- Paired axial CT (left) and PSMA PET (right), 18F-PSMA tracer
- slice 116 of 401
- PET matrix 200×200, 4.1 mm in-plane voxel size
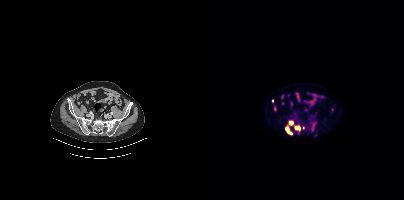
Findings: Coordinates are pixels of the whole 404×200 image, on the PET (right) panel. (showing 5 of 6 foci) PSMA-avid tumor lesion bounding boxes (x1, y1, x2, y2): x1=285 y1=126 x2=292 y2=134 | x1=295 y1=126 x2=300 y2=130 | x1=289 y1=121 x2=293 y2=124. Small PSMA-avid foci (2 to 4 PET voxels across) near (center x, center y): (272, 100) | (303, 127).